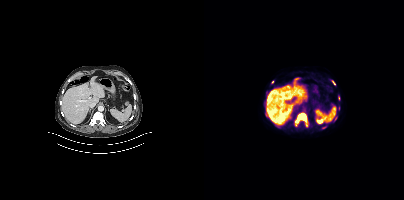
Coordinates are pixels of the whole 404×200 image, on the PET (right) panel. (showing 7 of 8 foci) PSMA-avid tumor lesion bounding box (x0,y0,x1,y1): [295,113,307,126]. Small PSMA-avid foci (2 to 4 PET voxels across) near (center x, center y): (334, 119), (323, 127), (333, 82), (338, 97), (272, 82), (266, 92).